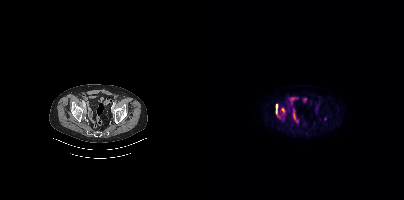
{"modality":"PSMA PET/CT","view":"axial","tracer":"[18F]PSMA-1007","image_size":[404,200],"boxes_on":"pet_panel","coord_format":"x0,y0,x1,y1","partial":true,"lesion_bboxes":[],"small_foci_centers":[[276,106],[282,109]]}